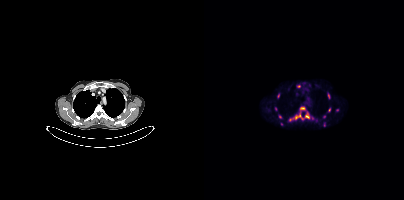
{"modality":"PSMA PET/CT","view":"axial","tracer":"18F","image_size":[404,200],"boxes_on":"pet_panel","coord_format":"x0,y0,x1,y1","partial":true,"lesion_bboxes":[[288,106,310,121],[328,93,330,98]],"small_foci_centers":[[298,86],[329,109],[280,116],[278,95],[275,108],[337,110],[324,124],[324,116],[312,118],[281,124]]}